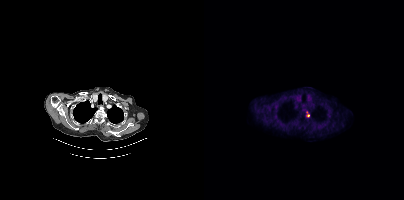
{"image_size":[404,200],"boxes_on":"pet_panel","coord_format":"x0,y0,x1,y1","lesion_bboxes":[[306,112,309,117]],"modality":"PSMA PET/CT","view":"axial","tracer":"[18F]PSMA-1007"}